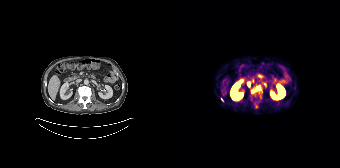
{"modality":"PSMA PET/CT","view":"axial","tracer":"[68Ga]Ga-PSMA-11","image_size":[340,168],"boxes_on":"pet_panel","coord_format":"x0,y0,x1,y1","partial":true,"lesion_bboxes":[[251,89,254,93]],"small_foci_centers":[[249,84],[260,96],[257,87],[221,99]]}